Two-panel axial: CT | PSMA PET, 18F-PSMA tracer.
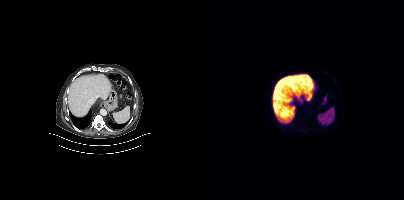
This slice has no annotated PSMA-avid lesion.